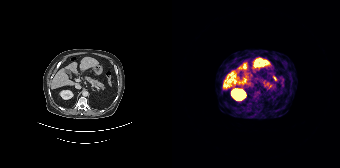
Findings: Negative for PSMA-avid disease on this slice.
Technique: Left: CT. Right: PSMA PET, same axial level, 68Ga-PSMA tracer.